Two-panel axial: CT | PSMA PET, 18F-PSMA tracer. Slice 170 of 448. PET matrix 200×200, 4.1 mm in-plane voxel size.
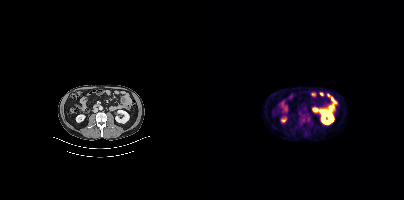
Coordinates are pixels of the whole 404×200 image, on the PET (right) panel. PSMA-avid tumor lesion bounding boxes:
| # | x0 | y0 | x1 | y1 |
|---|---|---|---|---|
| 1 | 298 | 113 | 311 | 124 |